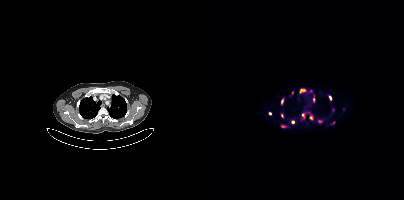
modality: PSMA PET/CT | tracer: 18F | view: axial
Coordinates are pixels of the whole 404×200 image, on the PET (right) panel. (showing 14 of 17 foci) PSMA-avid tumor lesion bounding boxes (x0, y0)-(x1, y1): (300, 89)-(305, 92) / (318, 120)-(322, 123) / (313, 95)-(314, 101) / (310, 115)-(312, 119) / (281, 125)-(285, 127). Small PSMA-avid foci (2 to 4 PET voxels across) near (center x, center y): (282, 115) / (303, 115) / (330, 97) / (270, 113) / (293, 122) / (292, 92) / (333, 109) / (282, 100) / (333, 122).